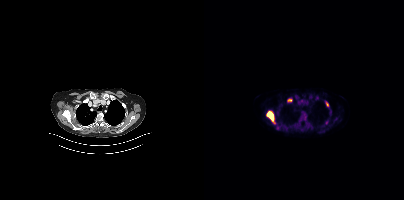
Coordinates are pixels of the whole 404×200 image, on the PET (right) panel. PSMA-avid tumor lesion bounding boxes (x1, y1, x2, y2): x1=266 y1=111 x2=275 y2=124 / x1=301 y1=113 x2=306 y2=119 / x1=287 y1=98 x2=292 y2=102 / x1=325 y1=101 x2=328 y2=106. Small PSMA-avid foci (2 to 4 PET voxels across) near (center x, center y): (326, 122) / (277, 127).